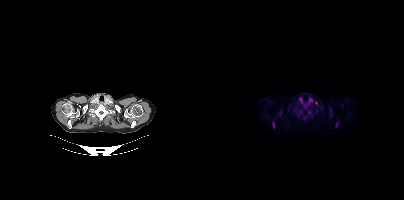
Two-panel axial: CT | PSMA PET, 18F tracer. Acquired on Siemens Biograph mCT Flow 20. PET matrix 200×200, 4.1 mm in-plane voxel size.
Coordinates are pixels of the whole 404×200 image, on the PET (right) panel. PSMA-avid tumor lesion bounding boxes (partial; 3 more foci not listed):
| # | x0 | y0 | x1 | y1 |
|---|---|---|---|---|
| 1 | 272 | 121 | 275 | 128 |
| 2 | 335 | 122 | 338 | 127 |